Paired axial CT (left) and PSMA PET (right), 18F-PSMA tracer. PET matrix 200×200, 4.1 mm in-plane voxel size.
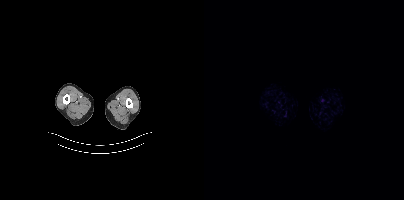
No PSMA-avid tumor lesions on this slice.